Technique: Left: CT. Right: PSMA PET, same axial level, 18F tracer. acquired on Siemens Biograph mCT Flow 20. slice 343 of 403.
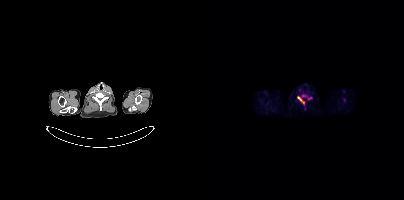
Findings: Coordinates are pixels of the whole 404×200 image, on the PET (right) panel. PSMA-avid tumor lesion bounding box (x1, y1, x2, y2): x1=297 y1=94 x2=312 y2=105.